- Two-panel axial: CT | PSMA PET, [68Ga]Ga-PSMA-11 tracer
- acquired on Siemens Biograph mCT Flow 20
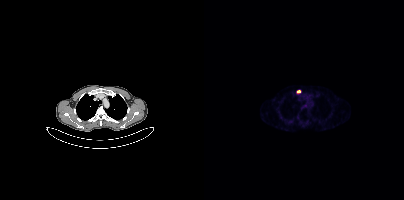
Findings: Coordinates are pixels of the whole 404×200 image, on the PET (right) panel. Small PSMA-avid focus (2 to 4 PET voxels across) near (center x, center y): (298, 91).